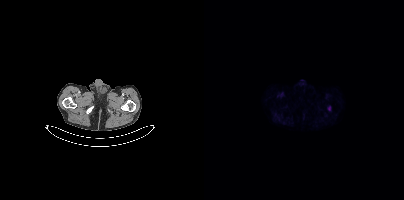
- Left: CT. Right: PSMA PET, same axial level, [18F]PSMA-1007 tracer
- acquired on Siemens Biograph mCT Flow 20
- PET matrix 200×200, 4.1 mm in-plane voxel size
Findings: Coordinates are pixels of the whole 404×200 image, on the PET (right) panel. Small PSMA-avid focus (2 to 4 PET voxels across) near (center x, center y): (329, 108).